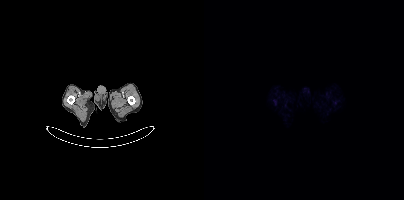
{"image_size":[404,200],"boxes_on":"pet_panel","coord_format":"x0,y0,x1,y1","psma_avid_lesions":false,"modality":"PSMA PET/CT","view":"axial","tracer":"[18F]PSMA-1007"}